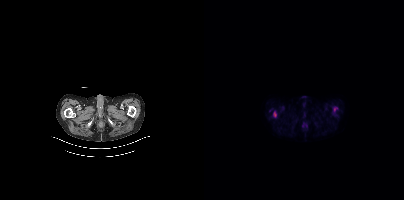
Paired axial CT (left) and PSMA PET (right), [18F]PSMA-1007 tracer.
Coordinates are pixels of the whole 404×200 image, on the PET (right) panel. PSMA-avid tumor lesion bounding boxes:
| # | x0 | y0 | x1 | y1 |
|---|---|---|---|---|
| 1 | 274 | 112 | 276 | 116 |
Small PSMA-avid focus (2 to 4 PET voxels across) near (center x, center y): (335, 108).